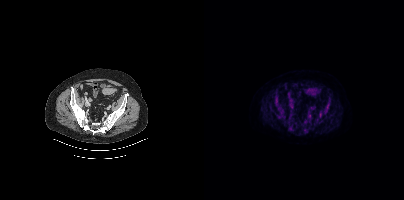
- Two-panel axial: CT | PSMA PET, 18F tracer
- acquired on Siemens Biograph mCT Flow 20
- PET matrix 200×200, 4.1 mm in-plane voxel size
Findings: Only PSMA-avid lesion pieces thinner than 2 PET voxels on this slice (not listed).